- Two-panel axial: CT | PSMA PET, [18F]PSMA-1007 tracer
- acquired on Siemens Biograph 64-4R TruePoint
- PET matrix 168×168, 4.1 mm in-plane voxel size
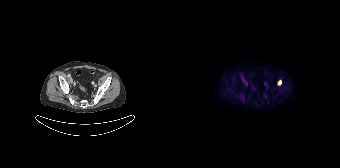
Findings: Coordinates are pixels of the whole 340×168 image, on the PET (right) panel. PSMA-avid tumor lesion bounding box (x0, y0)-(x1, y1): (278, 80)-(281, 84).